Technique: Left: CT. Right: PSMA PET, same axial level, [18F]PSMA-1007 tracer.
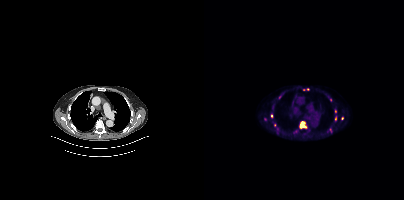
Findings: Coordinates are pixels of the whole 404×200 image, on the PET (right) panel. (showing 7 of 8 foci) PSMA-avid tumor lesion bounding box (x0,y0,x1,y1): [300,122,306,127]. Small PSMA-avid foci (2 to 4 PET voxels across) near (center x, center y): (271, 115); (335, 118); (335, 111); (342, 118); (307, 89); (303, 89).